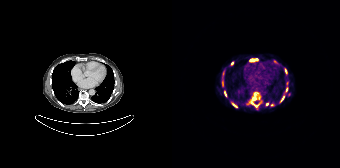
{"modality":"PSMA PET/CT","view":"axial","tracer":"68Ga","image_size":[340,168],"boxes_on":"pet_panel","coord_format":"x0,y0,x1,y1","partial":true,"lesion_bboxes":[[250,59,254,61],[255,103,259,107],[233,104,237,107],[224,92,226,96],[281,96,284,101],[285,69,286,73]],"small_foci_centers":[[286,89],[256,59]]}